modality: PSMA PET/CT | tracer: 18F | view: axial | PET matrix: 168×168
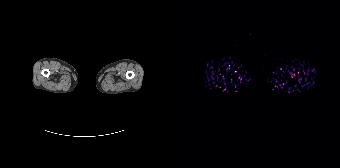
No PSMA-avid tumor lesions on this slice.